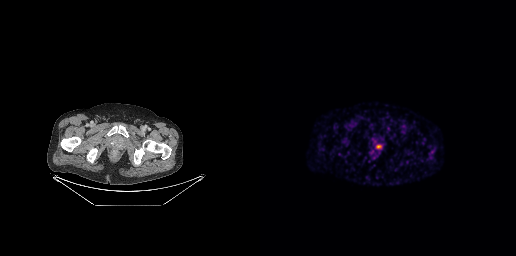
- Paired axial CT (left) and PSMA PET (right), 68Ga tracer
- acquired on GE Discovery 690
- slice position z = -849 mm
- PET matrix 256×256, 2.7 mm in-plane voxel size
Findings: Coordinates are pixels of the whole 516×256 image, on the PET (right) panel. Small PSMA-avid focus (2 to 4 PET voxels across) near (center x, center y): (378, 146).